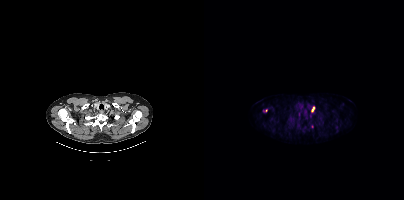
Technique: Two-panel axial: CT | PSMA PET, 18F-PSMA tracer. acquired on Siemens Biograph mCT Flow 20. slice position z = -1023 mm.
Findings: Coordinates are pixels of the whole 404×200 image, on the PET (right) panel. PSMA-avid tumor lesion bounding boxes (x0, y0)-(x1, y1): (311, 106)-(314, 112) / (263, 109)-(267, 111). Small PSMA-avid focus (2 to 4 PET voxels across) near (center x, center y): (312, 126).